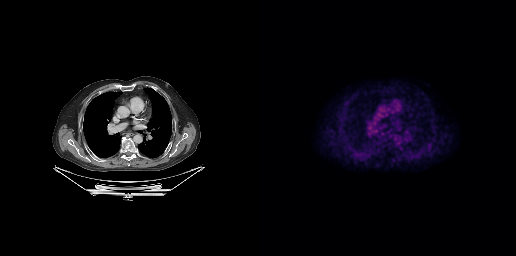
- Paired axial CT (left) and PSMA PET (right), [18F]PSMA-1007 tracer
- slice position z = -219 mm
- PET matrix 256×256, 2.7 mm in-plane voxel size
Findings: No PSMA-avid tumor lesions on this slice.